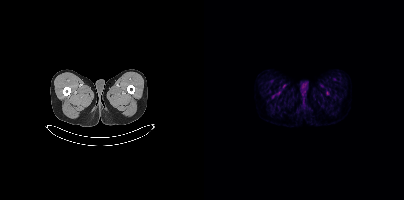
Technique: Two-panel axial: CT | PSMA PET, 18F-PSMA tracer. slice position z = -1603 mm.
Findings: No PSMA-avid tumor lesions on this slice.